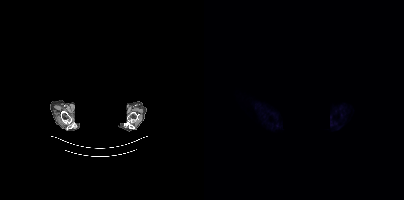
No PSMA-avid tumor lesions on this slice.
modality: PSMA PET/CT | tracer: [18F]PSMA-1007 | view: axial | PET matrix: 200×200 | deidentification: face masked with black rectangle